Technique: Paired axial CT (left) and PSMA PET (right), 68Ga-PSMA tracer. slice position z = -586 mm. PET matrix 168×168, 4.1 mm in-plane voxel size.
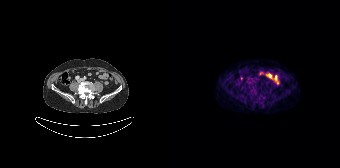
Findings: Negative for PSMA-avid disease on this slice.